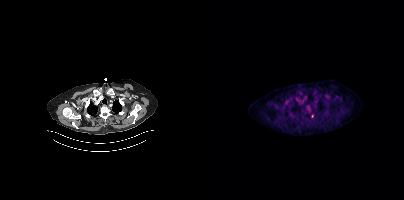
Only PSMA-avid lesion pieces thinner than 2 PET voxels on this slice (not listed). Two-panel axial: CT | PSMA PET, 18F tracer.